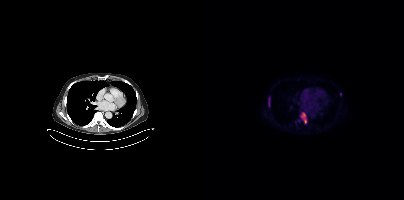
{"image_size":[404,200],"boxes_on":"pet_panel","coord_format":"x0,y0,x1,y1","lesion_bboxes":[[300,112,306,123],[268,97,270,106]],"small_foci_centers":[[340,93]],"modality":"PSMA PET/CT","view":"axial","tracer":"18F-PSMA"}